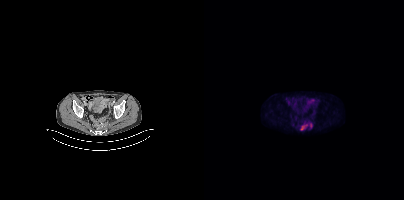
Coordinates are pixels of the whole 404×200 image, on the PET (right) panel. PSMA-avid tumor lesion bounding boxes (x0,y0,x1,y1): [300,124,307,130]; [310,123,311,127]. Two-panel axial: CT | PSMA PET, [18F]PSMA-1007 tracer. Slice 74 of 423.